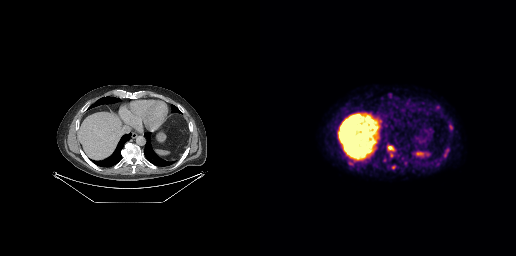
{"modality":"PSMA PET/CT","view":"axial","tracer":"[18F]PSMA-1007","image_size":[516,256],"boxes_on":"pet_panel","coord_format":"x0,y0,x1,y1","partial":true,"lesion_bboxes":[[348,158,355,165],[388,146,393,150],[444,149,448,157],[449,125,452,129]]}